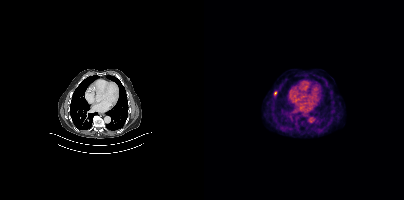
Coordinates are pixels of the whole 404×200 image, on the PET (right) panel. PSMA-avid tumor lesion bounding box (x1, y1, x2, y2): x1=274 y1=91 x2=276 y2=95.